modality: PSMA PET/CT | tracer: [18F]PSMA-1007 | view: axial
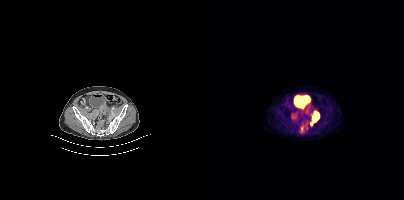
Coordinates are pixels of the whole 404×200 image, on the PET (right) panel. (showing 4 of 5 foci) PSMA-avid tumor lesion bounding boxes (x1, y1, x2, y2): x1=311 y1=112 x2=319 y2=124; x1=291 y1=113 x2=296 y2=119; x1=304 y1=109 x2=311 y2=115; x1=301 y1=126 x2=303 y2=131.